Left: CT. Right: PSMA PET, same axial level, [18F]PSMA-1007 tracer. Acquired on Siemens Biograph mCT Flow 20.
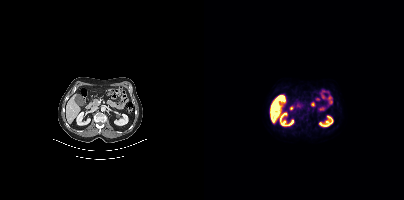
This slice has no annotated PSMA-avid lesion.